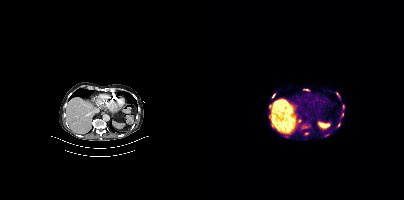
Coordinates are pixels of the whole 404×200 image, on the PET (right) panel. PSMA-avid tumor lesion bounding boxes (x1, y1, x2, y2): x1=336 y1=92 x2=340 y2=98; x1=271 y1=123 x2=274 y2=128; x1=302 y1=126 x2=307 y2=128; x1=342 y1=104 x2=344 y2=109; x1=303 y1=89 x2=309 y2=90; x1=341 y1=113 x2=343 y2=117. Small PSMA-avid foci (2 to 4 PET voxels across) near (center x, center y): (273, 95); (306, 133); (339, 124); (269, 106); (299, 121).